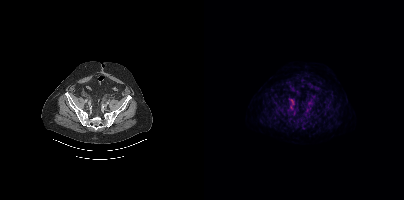
Technique: Two-panel axial: CT | PSMA PET, 18F tracer. PET matrix 200×200, 4.1 mm in-plane voxel size.
Findings: Coordinates are pixels of the whole 404×200 image, on the PET (right) panel. PSMA-avid tumor lesion bounding box (x0, y0)-(x1, y1): (290, 99)-(294, 109).